- Paired axial CT (left) and PSMA PET (right), 18F tracer
- slice position z = -586 mm
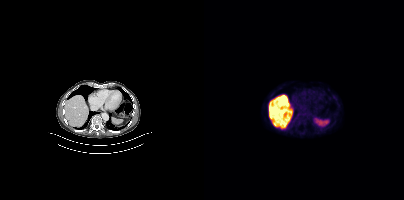
Findings: No PSMA-avid tumor lesions on this slice.